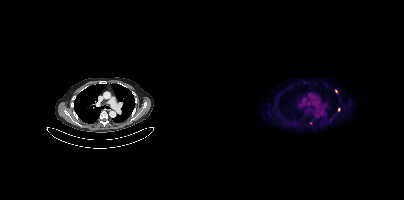
modality: PSMA PET/CT | tracer: 18F-PSMA | view: axial
Coordinates are pixels of the whole 404×200 image, on the PET (right) panel. (showing 1 of 4 foci) Small PSMA-avid focus (2 to 4 PET voxels across) near (center x, center y): (338, 109).